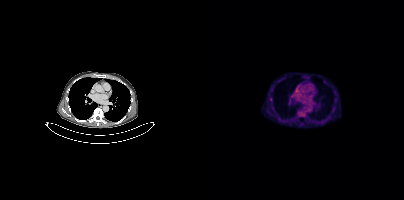
{"modality":"PSMA PET/CT","view":"axial","tracer":"18F","image_size":[404,200],"boxes_on":"pet_panel","coord_format":"x0,y0,x1,y1","lesion_bboxes":[[270,97,272,101]]}